Technique: Two-panel axial: CT | PSMA PET, 18F-PSMA tracer. slice position z = 100 mm.
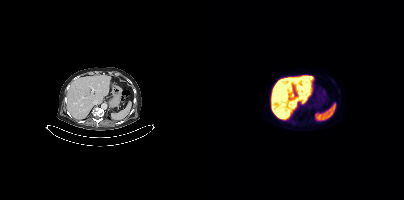
Findings: Negative for PSMA-avid disease on this slice.